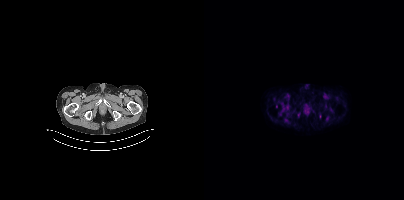
Coordinates are pixels of the whole 404×200 image, on the PET (right) panel. Small PSMA-avid focus (2 to 4 PET voxels across) near (center x, center y): (276, 106). Left: CT. Right: PSMA PET, same axial level, [18F]PSMA-1007 tracer. Slice position z = -973 mm. PET matrix 200×200, 4.1 mm in-plane voxel size.